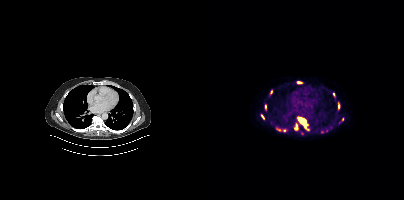
{"modality":"PSMA PET/CT","view":"axial","tracer":"[18F]PSMA-1007","image_size":[404,200],"boxes_on":"pet_panel","coord_format":"x0,y0,x1,y1","partial":true,"lesion_bboxes":[[297,116,309,130],[294,123,298,130],[338,103,339,108],[297,81,301,83],[261,115,264,119]],"small_foci_centers":[[265,106],[271,91],[333,94]]}